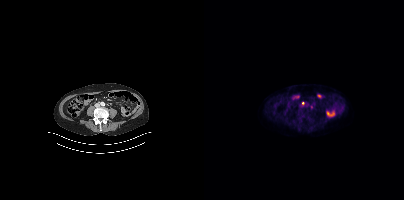
Coordinates are pixels of the whole 404×200 image, on the PET (right) panel. Small PSMA-avid focus (2 to 4 PET voxels across) near (center x, center y): (303, 103).
modality: PSMA PET/CT | tracer: 18F | view: axial | PET matrix: 200×200